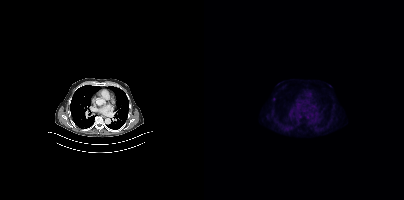
Two-panel axial: CT | PSMA PET, 18F tracer. Slice position z = -1160 mm. PET matrix 200×200, 4.1 mm in-plane voxel size. Coordinates are pixels of the whole 404×200 image, on the PET (right) panel. Small PSMA-avid focus (2 to 4 PET voxels across) near (center x, center y): (273, 99).